modality: PSMA PET/CT | tracer: [68Ga]Ga-PSMA-11 | view: axial | PET matrix: 168×168
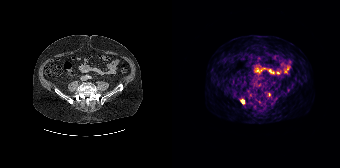
Coordinates are pixels of the whole 340×168 image, on the PET (right) panel. (showing 1 of 2 foci) PSMA-avid tumor lesion bounding box (x0, y0)-(x1, y1): (241, 99)-(244, 103).